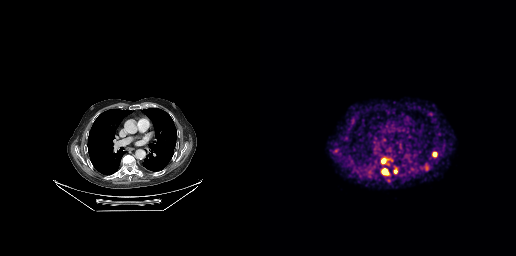
Findings: Coordinates are pixels of the whole 516×256 image, on the PET (right) panel. (showing 4 of 5 foci) PSMA-avid tumor lesion bounding boxes (x1, y1, x2, y2): x1=381 y1=157 x2=393 y2=164 / x1=393 y1=166 x2=397 y2=174 / x1=382 y1=169 x2=387 y2=174 / x1=433 y1=152 x2=436 y2=156.
- Paired axial CT (left) and PSMA PET (right), [68Ga]Ga-PSMA-11 tracer